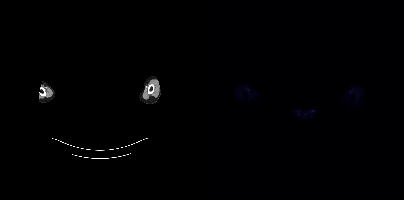
The head region is masked for de-identification.
Negative for PSMA-avid disease on this slice.